- Left: CT. Right: PSMA PET, same axial level, [18F]PSMA-1007 tracer
- acquired on Siemens Biograph mCT Flow 20
- PET matrix 200×200, 4.1 mm in-plane voxel size
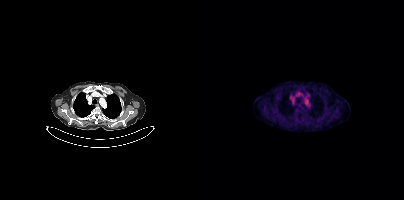
Findings: No PSMA-avid tumor lesions on this slice.